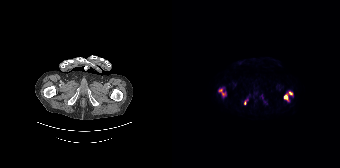
modality: PSMA PET/CT | tracer: 18F-PSMA | view: axial
Coordinates are pixels of the whole 340×168 image, on the PET (right) panel. PSMA-avid tumor lesion bounding boxes (x0,y0,x1,y1): [218,88,226,97], [284,94,288,100]. Small PSMA-avid foci (2 to 4 PET voxels across) near (center x, center y): (290, 92), (245, 102).